Two-panel axial: CT | PSMA PET, 68Ga tracer. Acquired on Siemens Biograph 64-4R TruePoint. Slice position z = -1042 mm.
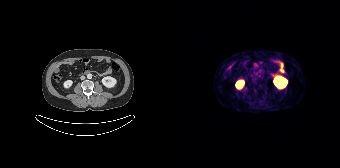
No PSMA-avid tumor lesions on this slice.